Two-panel axial: CT | PSMA PET, 68Ga tracer. Acquired on Siemens Biograph 64-4R TruePoint. PET matrix 168×168, 4.1 mm in-plane voxel size.
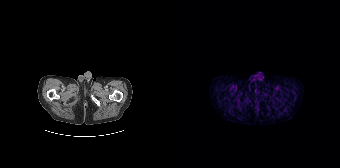
No tumor lesions annotated on this slice.